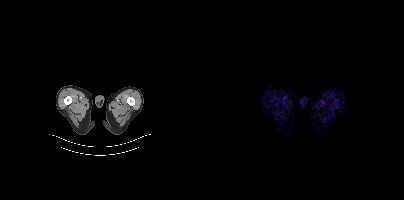
{"modality":"PSMA PET/CT","view":"axial","tracer":"[18F]PSMA-1007","image_size":[404,200],"boxes_on":"pet_panel","coord_format":"x0,y0,x1,y1","psma_avid_lesions":false}